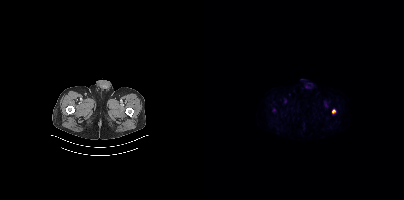
Left: CT. Right: PSMA PET, same axial level, [18F]PSMA-1007 tracer. Slice position z = -1677 mm. PET matrix 200×200, 4.1 mm in-plane voxel size.
Coordinates are pixels of the whole 404×200 image, on the PET (right) panel. PSMA-avid tumor lesion bounding boxes:
| # | x0 | y0 | x1 | y1 |
|---|---|---|---|---|
| 1 | 332 | 109 | 335 | 113 |